modality: PSMA PET/CT | tracer: 18F-PSMA | view: axial | PET matrix: 256×256
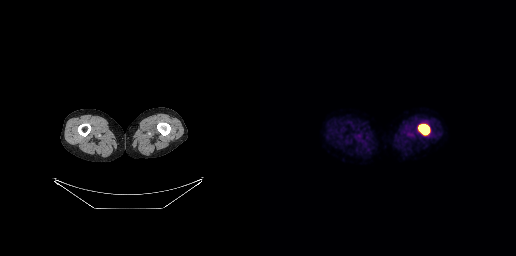
Coordinates are pixels of the whole 516×256 image, on the PET (right) panel. PSMA-avid tumor lesion bounding box (x0,y0,x1,y1): [418,124,429,135].